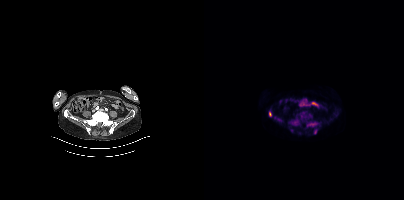
{"modality":"PSMA PET/CT","view":"axial","tracer":"18F","image_size":[404,200],"boxes_on":"pet_panel","coord_format":"x0,y0,x1,y1","lesion_bboxes":[[290,120,298,125],[307,122,317,126],[314,129,317,133],[269,112,271,116]],"small_foci_centers":[[278,119]]}